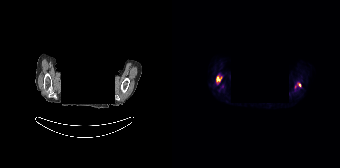
Coordinates are pixels of the whole 340×168 image, on the PET (right) panel. PSMA-avid tumor lesion bounding boxes:
| # | x0 | y0 | x1 | y1 |
|---|---|---|---|---|
| 1 | 216 | 75 | 221 | 82 |
| 2 | 297 | 82 | 301 | 86 |
Small PSMA-avid focus (2 to 4 PET voxels across) near (center x, center y): (295, 86).
Left: CT. Right: PSMA PET, same axial level, [18F]PSMA-1007 tracer. Slice 145 of 165. The face region was removed for patient privacy by blanking a rectangle over the head.